Paired axial CT (left) and PSMA PET (right), 18F-PSMA tracer. Acquired on Siemens Biograph mCT Flow 20. PET matrix 200×200, 4.1 mm in-plane voxel size.
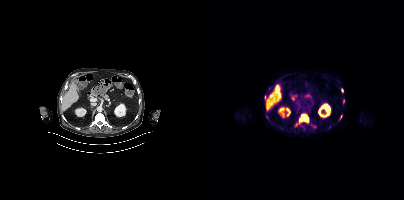
Coordinates are pixels of the whole 404×200 image, on the PET (right) panel. (showing 3 of 7 foci) PSMA-avid tumor lesion bounding boxes (x0, y0)-(x1, y1): (299, 115)-(308, 123) / (343, 99)-(344, 103). Small PSMA-avid focus (2 to 4 PET voxels across) near (center x, center y): (341, 116).